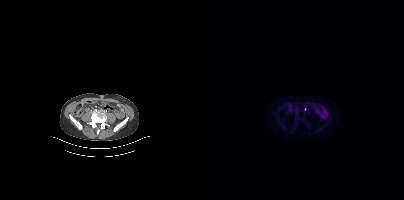
{"modality":"PSMA PET/CT","view":"axial","tracer":"[18F]PSMA-1007","image_size":[404,200],"boxes_on":"pet_panel","coord_format":"x0,y0,x1,y1","lesion_bboxes":[],"small_foci_centers":[[305,109]]}